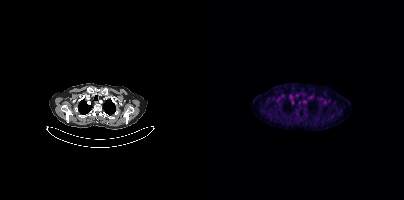
- Paired axial CT (left) and PSMA PET (right), 18F-PSMA tracer
- acquired on Siemens Biograph mCT Flow 20
- PET matrix 200×200, 4.1 mm in-plane voxel size
Findings: No PSMA-avid tumor lesions on this slice.